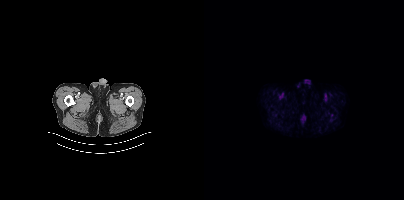
Technique: Left: CT. Right: PSMA PET, same axial level, 18F-PSMA tracer. slice 48 of 466.
Findings: No tumor lesions annotated on this slice.